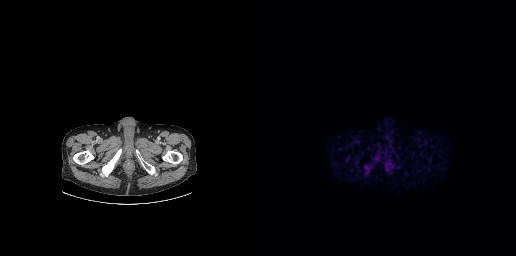
Technique: Two-panel axial: CT | PSMA PET, 18F tracer.
Findings: Coordinates are pixels of the whole 516×256 image, on the PET (right) panel. PSMA-avid tumor lesion bounding boxes (x0,y0,x1,y1): [373,157,380,163], [365,166,370,171].